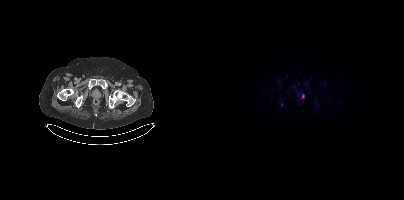
Coordinates are pixels of the whole 404×200 image, on the PET (right) panel. PSMA-avid tumor lesion bounding box (x0,y0,x1,y1): [302,94,304,98]. Small PSMA-avid focus (2 to 4 PET voxels across) near (center x, center y): (281, 104).